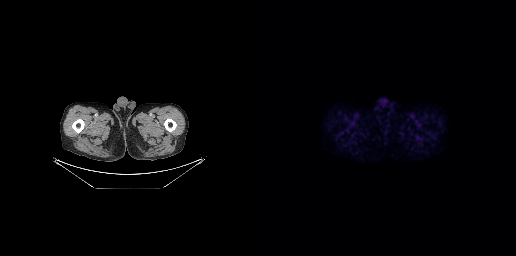
{"modality":"PSMA PET/CT","view":"axial","tracer":"18F-PSMA","image_size":[516,256],"boxes_on":"pet_panel","coord_format":"x0,y0,x1,y1","psma_avid_lesions":false}